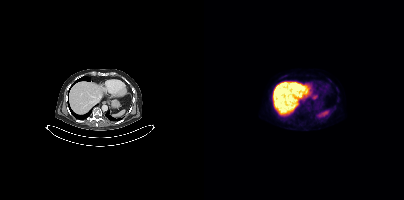
Findings: No PSMA-avid tumor lesions on this slice.
Technique: Paired axial CT (left) and PSMA PET (right), 18F tracer. PET matrix 200×200, 4.1 mm in-plane voxel size.